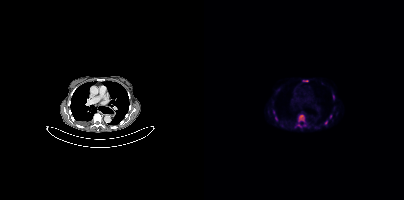
- Paired axial CT (left) and PSMA PET (right), 18F tracer
- PET matrix 200×200, 4.1 mm in-plane voxel size
Findings: Coordinates are pixels of the whole 404×200 image, on the PET (right) panel. (showing 7 of 9 foci) PSMA-avid tumor lesion bounding boxes (x0,y0,x1,y1): [298,115,304,121], [303,80,308,81]. Small PSMA-avid foci (2 to 4 PET voxels across) near (center x, center y): (326, 122), (333, 96), (276, 118), (299, 125), (330, 116).